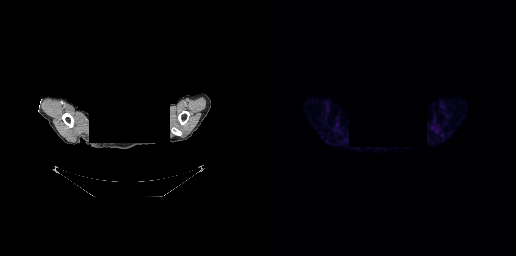
Findings: No PSMA-avid tumor lesions on this slice.
Technique: Two-panel axial: CT | PSMA PET, 68Ga-PSMA tracer. acquired on GE Discovery 690.
Note: Head region blanked for anonymization (face removed).